- Two-panel axial: CT | PSMA PET, 18F-PSMA tracer
- PET matrix 200×200, 4.1 mm in-plane voxel size
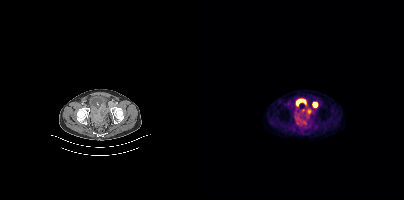
Findings: Coordinates are pixels of the whole 404×200 image, on the PET (right) panel. PSMA-avid tumor lesion bounding box (x0, y0)-(x1, y1): (313, 102)-(317, 107).